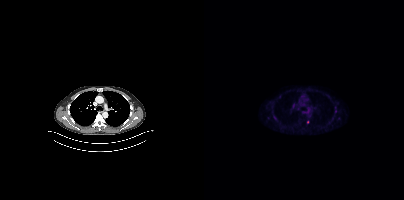
Coordinates are pixels of the whole 404×200 image, on the PET (right) panel. (showing 1 of 3 foci) Small PSMA-avid focus (2 to 4 PET voxels across) near (center x, center y): (307, 121).
modality: PSMA PET/CT | tracer: [18F]PSMA-1007 | view: axial